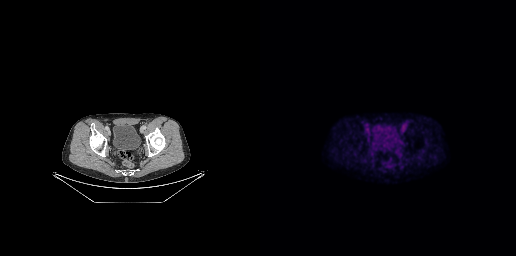
Coordinates are pixels of the whole 516×256 image, on the PET (right) panel. Small PSMA-avid focus (2 to 4 PET voxels across) near (center x, center y): (385, 141).